- Paired axial CT (left) and PSMA PET (right), [18F]PSMA-1007 tracer
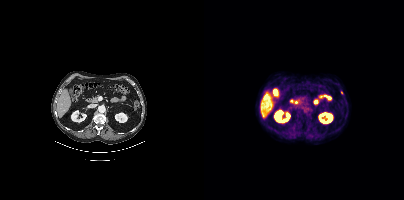
Findings: Coordinates are pixels of the whole 404×200 image, on the PET (right) panel. Small PSMA-avid focus (2 to 4 PET voxels across) near (center x, center y): (341, 92).